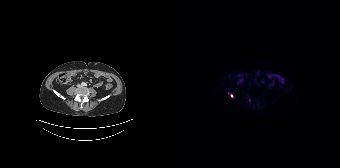
Coordinates are pixels of the whole 340×168 image, on the PET (right) panel. (showing 2 of 3 foci) Small PSMA-avid foci (2 to 4 PET voxels across) near (center x, center y): (231, 95); (249, 100). Two-panel axial: CT | PSMA PET, 18F-PSMA tracer. Acquired on Siemens Biograph 64-4R TruePoint.